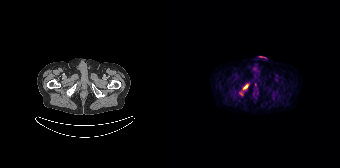
{"modality":"PSMA PET/CT","view":"axial","tracer":"68Ga","image_size":[340,168],"boxes_on":"pet_panel","coord_format":"x0,y0,x1,y1","lesion_bboxes":[[243,84,248,89]],"small_foci_centers":[[240,93]]}